modality: PSMA PET/CT | tracer: 18F-PSMA | view: axial | PET matrix: 256×256
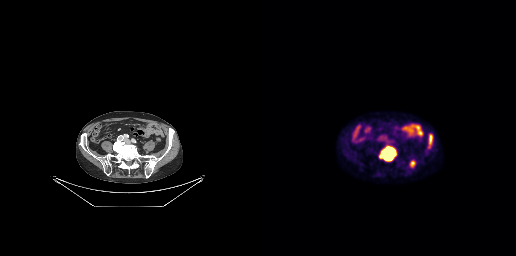
Coordinates are pixels of the whole 516×256 image, on the PET (right) panel. PSMA-avid tumor lesion bounding boxes (x0, y0)-(x1, y1): (380, 147)-(396, 160) / (429, 134)-(432, 147) / (410, 160)-(415, 167).